- Left: CT. Right: PSMA PET, same axial level, 18F tracer
- acquired on GE Discovery 690
- slice position z = -190 mm
- PET matrix 256×256, 2.7 mm in-plane voxel size
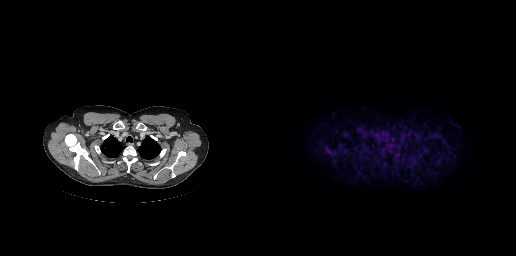
Findings: No tumor lesions annotated on this slice.